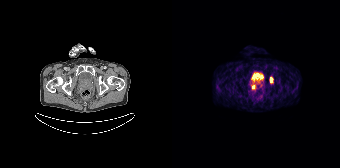
Technique: Two-panel axial: CT | PSMA PET, [68Ga]Ga-PSMA-11 tracer. acquired on Siemens Biograph 64-4R TruePoint. PET matrix 168×168, 4.1 mm in-plane voxel size.
Findings: Coordinates are pixels of the whole 340×168 image, on the PET (right) panel. PSMA-avid tumor lesion bounding box (x1, y1, x2, y2): x1=270 y1=77 x2=273 y2=83. Small PSMA-avid focus (2 to 4 PET voxels across) near (center x, center y): (253, 86).